Technique: Left: CT. Right: PSMA PET, same axial level, 18F-PSMA tracer. slice position z = -593 mm. PET matrix 200×200, 4.1 mm in-plane voxel size.
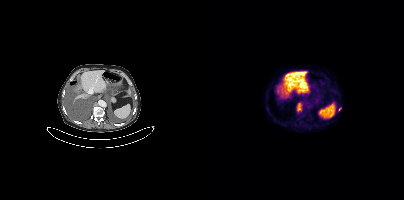
Findings: Coordinates are pixels of the whole 404×200 image, on the PET (right) panel. PSMA-avid tumor lesion bounding boxes (x1, y1, x2, y2): x1=297 y1=103 x2=301 y2=111 | x1=338 y1=107 x2=341 y2=111.